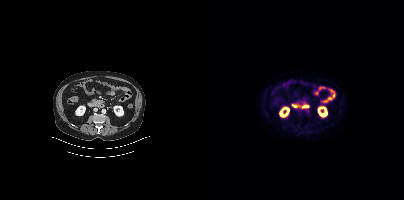
{"modality":"PSMA PET/CT","view":"axial","tracer":"18F","image_size":[404,200],"boxes_on":"pet_panel","coord_format":"x0,y0,x1,y1","psma_avid_lesions":false}